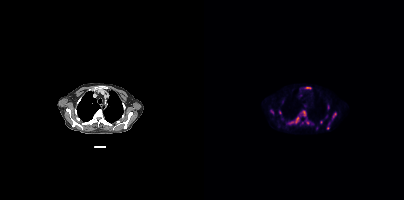
Coordinates are pixels of the whole 404×200 image, on the PET (right) panel. (showing 10 of 11 foci) PSMA-avid tumor lesion bounding boxes (x0,y0,x1,y1): [287,111,306,124], [332,112,336,118], [305,87,311,89], [327,105,329,109], [306,119,309,124]. Small PSMA-avid foci (2 to 4 PET voxels across) near (center x, center y): (272, 111), (280, 112), (327, 128), (321, 122), (302, 122).